- Two-panel axial: CT | PSMA PET, 68Ga tracer
- PET matrix 256×256, 2.7 mm in-plane voxel size
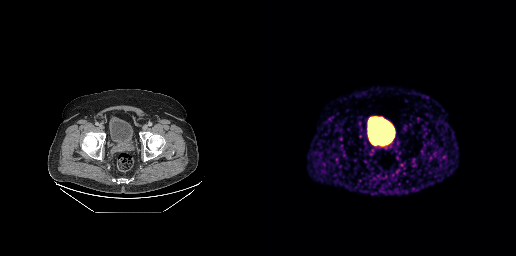
Findings: Coordinates are pixels of the whole 516×256 image, on the PET (right) panel. PSMA-avid tumor lesion bounding box (x1, y1, x2, y2): x1=373 y1=135 x2=392 y2=144.